modality: PSMA PET/CT | tracer: [68Ga]Ga-PSMA-11 | view: axial
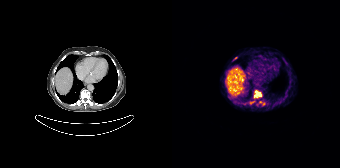
Coordinates are pixels of the whole 340×168 image, on the PET (right) panel. (showing 5 of 6 foci) PSMA-avid tumor lesion bounding box (x0,y0,x1,y1): [254,90,261,97]. Small PSMA-avid foci (2 to 4 PET voxels across) near (center x, center y): (251, 102); (234, 101); (260, 101); (263, 103).